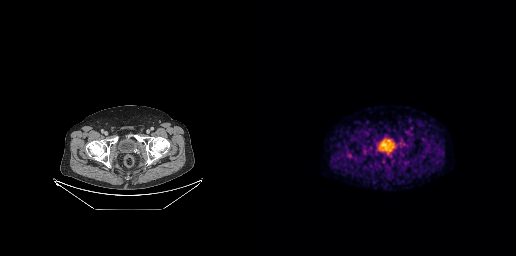
Findings: No tumor lesions annotated on this slice.
- Left: CT. Right: PSMA PET, same axial level, [18F]PSMA-1007 tracer
- slice position z = -698 mm
- PET matrix 256×256, 2.7 mm in-plane voxel size